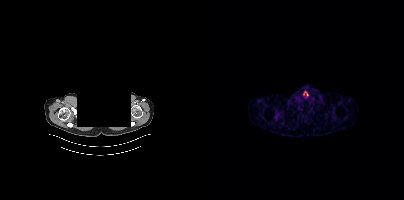
{"image_size":[404,200],"boxes_on":"pet_panel","coord_format":"x0,y0,x1,y1","psma_avid_lesions":false,"modality":"PSMA PET/CT","view":"axial","tracer":"[68Ga]Ga-PSMA-11","deidentification":"privacy mask over head"}